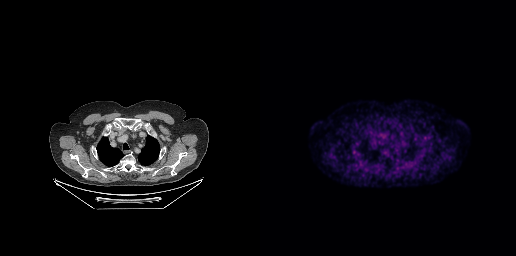
No tumor lesions annotated on this slice. Two-panel axial: CT | PSMA PET, [18F]PSMA-1007 tracer.